de-identification: face masked with black rectangle | modality: PSMA PET/CT | tracer: 68Ga | view: axial | PET matrix: 200×200
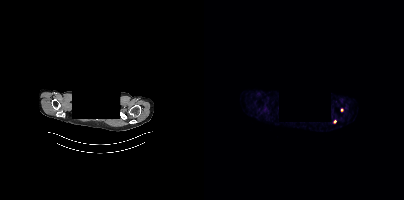
Coordinates are pixels of the whole 404×200 image, on the PET (right) panel. (showing 1 of 2 foci) Small PSMA-avid focus (2 to 4 PET voxels across) near (center x, center y): (334, 121).